Two-panel axial: CT | PSMA PET, [18F]PSMA-1007 tracer. Slice 64 of 367.
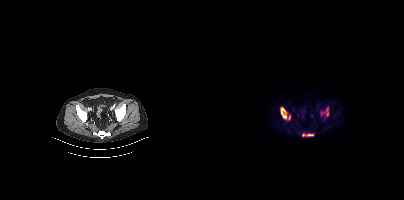
Coordinates are pixels of the whole 404×200 image, on the PET (right) panel. PSMA-avid tumor lesion bounding boxes (partial; 2 more foci not listed):
| # | x0 | y0 | x1 | y1 |
|---|---|---|---|---|
| 1 | 281 | 107 | 286 | 118 |
| 2 | 326 | 107 | 328 | 116 |
| 3 | 306 | 134 | 313 | 136 |
Small PSMA-avid foci (2 to 4 PET voxels across) near (center x, center y): (289, 117); (303, 135).